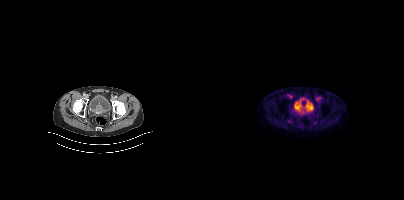
Coordinates are pixels of the whole 404×200 image, on the PET (right) panel. PSMA-avid tumor lesion bounding box (x0,y0,x1,y1): [298,105,308,113].